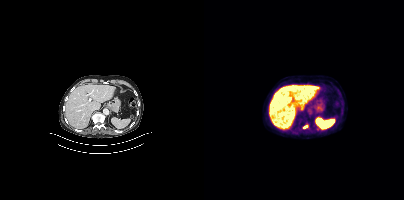
- Left: CT. Right: PSMA PET, same axial level, 18F-PSMA tracer
- acquired on Siemens Biograph mCT Flow 20
Findings: Coordinates are pixels of the whole 404×200 image, on the PET (right) panel. (showing 1 of 2 foci) PSMA-avid tumor lesion bounding box (x1, y1, x2, y2): x1=303 y1=126 x2=307 y2=128.